Left: CT. Right: PSMA PET, same axial level, 18F tracer. Acquired on Siemens Biograph mCT Flow 20. An anonymization step blacked out a rectangle over the head in this scan.
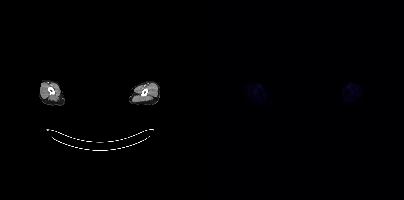
No tumor lesions annotated on this slice.